Technique: Paired axial CT (left) and PSMA PET (right), 18F-PSMA tracer. slice position z = -1192 mm.
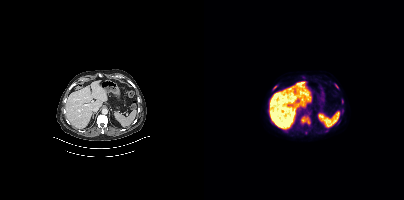
Findings: Coordinates are pixels of the whole 404×200 image, on the PET (right) panel. (showing 5 of 6 foci) PSMA-avid tumor lesion bounding boxes (x0,y0,x1,y1): [301,116,310,123], [335,84,338,88]. Small PSMA-avid foci (2 to 4 PET voxels across) near (center x, center y): (274, 87), (342, 101), (342, 109).